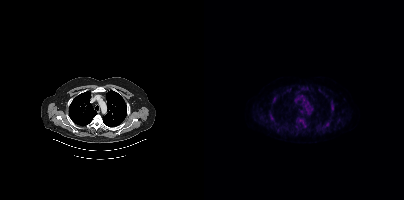
Coordinates are pixels of the whole 404×200 image, on the PET (right) panel. (showing 10 of 12 foci) PSMA-avid tumor lesion bounding boxes (x0,y0,x1,y1): [295,117,306,126] [273,94,279,103] [325,120,331,126] [331,107,334,113] [301,87,305,91] [268,111,271,116]. Small PSMA-avid foci (2 to 4 PET voxels across) near (center x, center y): (318, 126) (319, 90) (331, 100) (283, 93). Two-panel axial: CT | PSMA PET, 18F-PSMA tracer.